The head region is masked for de-identification. Two-panel axial: CT | PSMA PET, 18F-PSMA tracer. PET matrix 200×200, 4.1 mm in-plane voxel size.
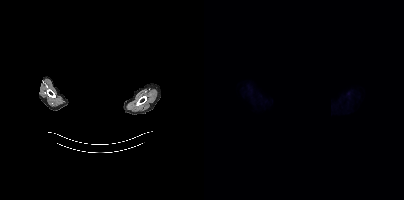
Negative for PSMA-avid disease on this slice.